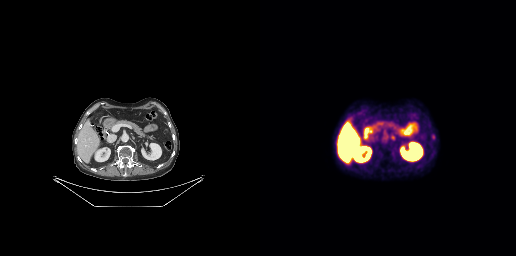
Findings: No tumor lesions annotated on this slice.
Technique: Two-panel axial: CT | PSMA PET, 18F-PSMA tracer. slice position z = -443 mm.